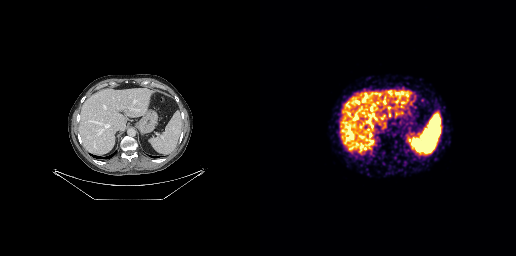
modality: PSMA PET/CT | tracer: 68Ga-PSMA | view: axial
Negative for PSMA-avid disease on this slice.